Left: CT. Right: PSMA PET, same axial level, [18F]PSMA-1007 tracer. PET matrix 200×200, 4.1 mm in-plane voxel size.
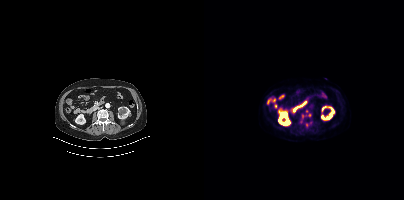
Coordinates are pixels of the whole 404×200 image, on the PET (right) panel. PSMA-avid tumor lesion bounding boxes:
| # | x0 | y0 | x1 | y1 |
|---|---|---|---|---|
| 1 | 300 | 115 | 303 | 122 |
Small PSMA-avid foci (2 to 4 PET voxels across) near (center x, center y): (307, 111); (306, 125).